modality: PSMA PET/CT | tracer: 18F-PSMA | view: axial | PET matrix: 200×200
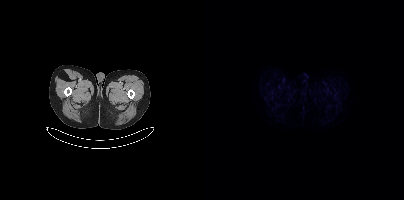
Negative for PSMA-avid disease on this slice.